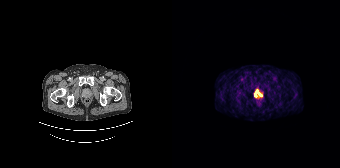
Technique: Two-panel axial: CT | PSMA PET, [68Ga]Ga-PSMA-11 tracer. PET matrix 168×168, 4.1 mm in-plane voxel size.
Findings: Coordinates are pixels of the whole 340×168 image, on the PET (right) panel. PSMA-avid tumor lesion bounding box (x0,y0,x1,y1): [254,89,262,97].